modality: PSMA PET/CT | tracer: 18F-PSMA | view: axial
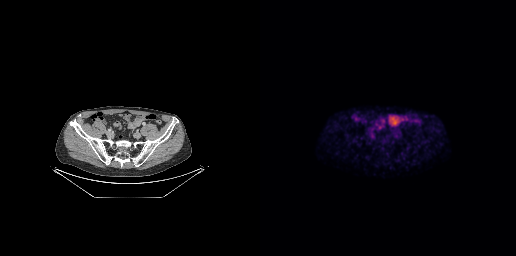
This slice has no annotated PSMA-avid lesion.